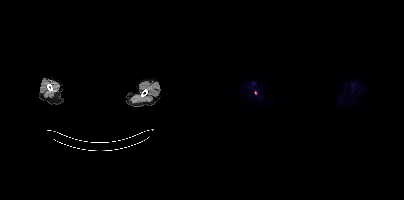
{"image_size":[404,200],"boxes_on":"pet_panel","coord_format":"x0,y0,x1,y1","lesion_bboxes":[],"small_foci_centers":[[255,92]],"redaction":"head region blacked out before release","modality":"PSMA PET/CT","view":"axial","tracer":"18F-PSMA"}